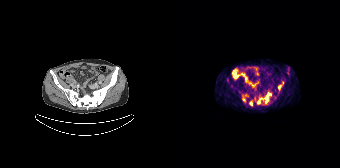
modality: PSMA PET/CT | tracer: 68Ga | view: axial
Coordinates are pixels of the whole 340×168 image, on the PET (right) panel. (showing 6 of 7 foci) PSMA-avid tumor lesion bounding boxes (x0, y0)-(x1, y1): (263, 92)-(271, 102) | (243, 96)-(248, 102) | (278, 85)-(281, 89). Small PSMA-avid foci (2 to 4 PET voxels across) near (center x, center y): (251, 103) | (258, 102) | (260, 98).